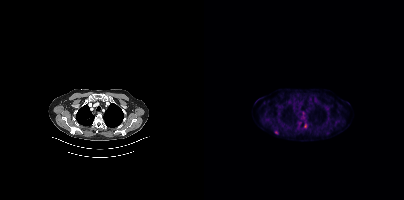
Coordinates are pixels of the whole 404×200 image, on the PET (right) panel. PSMA-avid tumor lesion bounding box (x0,y0,x1,y1): [275,130,278,134]. Small PSMA-avid focus (2 to 4 PET voxels across) near (center x, center y): (305, 125). Paired axial CT (left) and PSMA PET (right), [18F]PSMA-1007 tracer. Slice 327 of 409.